modality: PSMA PET/CT | tracer: 68Ga-PSMA | view: axial | PET matrix: 168×168
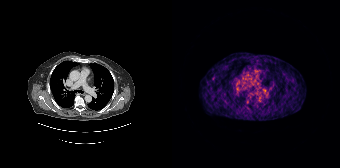
Coordinates are pixels of the whole 340×168 image, on the PET (right) panel. Small PSMA-avid focus (2 to 4 PET voxels across) near (center x, center y): (213, 78).